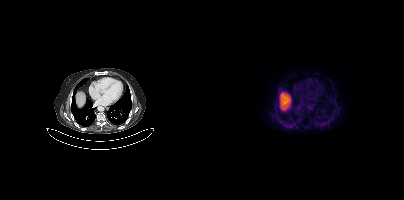
{"image_size":[404,200],"boxes_on":"pet_panel","coord_format":"x0,y0,x1,y1","psma_avid_lesions":false,"modality":"PSMA PET/CT","view":"axial","tracer":"[18F]PSMA-1007"}